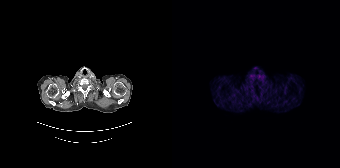
Negative for PSMA-avid disease on this slice.
modality: PSMA PET/CT | tracer: 68Ga-PSMA | view: axial | PET matrix: 168×168